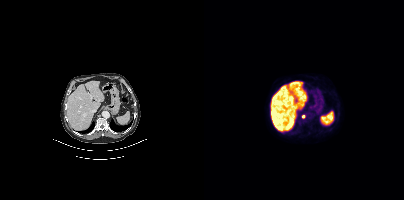
- Paired axial CT (left) and PSMA PET (right), 18F tracer
Findings: Coordinates are pixels of the whole 404×200 image, on the PET (right) panel. PSMA-avid tumor lesion bounding box (x0, y0)-(x1, y1): (301, 115)-(305, 118).